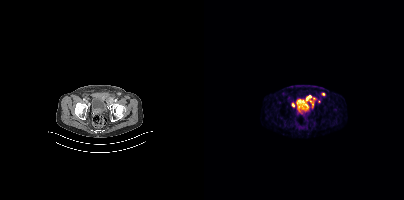
Coordinates are pixels of the whole 404×200 image, on the PET (right) panel. PSMA-avid tumor lesion bounding box (x0, y0)-(x1, y1): (306, 96)-(311, 100). Small PSMA-avid foci (2 to 4 PET voxels across) near (center x, center y): (293, 104) / (323, 94) / (310, 101) / (318, 101) / (312, 104).